modality: PSMA PET/CT | tracer: 18F-PSMA | view: axial | PET matrix: 200×200
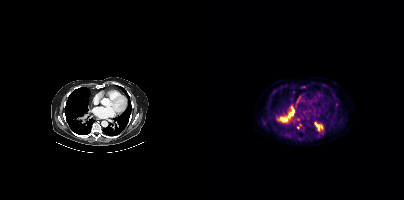
Coordinates are pixels of the whole 404×200 image, on the PET (right) panel. PSMA-avid tumor lesion bounding boxes (x1, y1, x2, y2): x1=276 y1=106 x2=294 y2=122 / x1=315 y1=123 x2=323 y2=131. Small PSMA-avid foci (2 to 4 PET voxels across) near (center x, center y): (302, 87) / (298, 119) / (300, 124) / (297, 127).